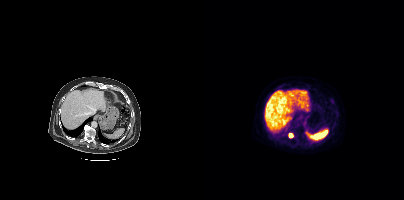
Paired axial CT (left) and PSMA PET (right), 18F tracer. Slice position z = -578 mm. PET matrix 200×200, 4.1 mm in-plane voxel size. Coordinates are pixels of the whole 404×200 image, on the PET (right) panel. PSMA-avid tumor lesion bounding box (x0,y0,x1,y1): [289,133,292,137].